Technique: Paired axial CT (left) and PSMA PET (right), [68Ga]Ga-PSMA-11 tracer.
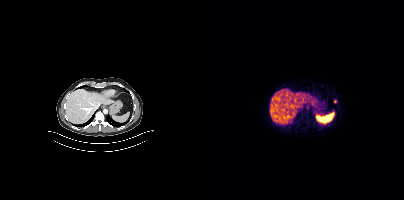
Findings: Coordinates are pixels of the whole 404×200 image, on the PET (right) panel. Small PSMA-avid focus (2 to 4 PET voxels across) near (center x, center y): (335, 101).